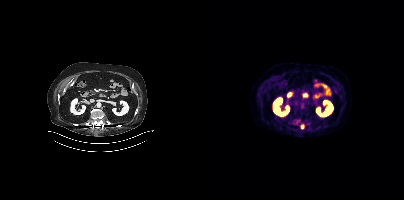
Coordinates are pixels of the whole 404×200 image, on the PET (right) panel. (showing 1 of 2 foci) Small PSMA-avid focus (2 to 4 PET voxels across) near (center x, center y): (302, 126).